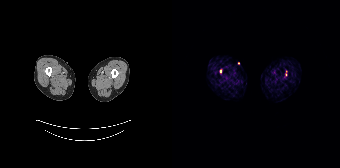
{"modality":"PSMA PET/CT","view":"axial","tracer":"68Ga","image_size":[340,168],"boxes_on":"pet_panel","coord_format":"x0,y0,x1,y1","partial":true,"lesion_bboxes":[]}